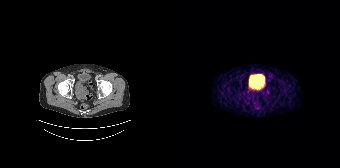
Technique: Two-panel axial: CT | PSMA PET, [68Ga]Ga-PSMA-11 tracer. slice 49 of 195.
Findings: This slice has no annotated PSMA-avid lesion.